- Paired axial CT (left) and PSMA PET (right), [18F]PSMA-1007 tracer
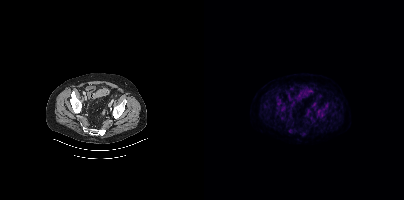
Findings: This slice has no annotated PSMA-avid lesion.